Paired axial CT (left) and PSMA PET (right), 18F tracer. Slice 242 of 417. PET matrix 200×200, 4.1 mm in-plane voxel size.
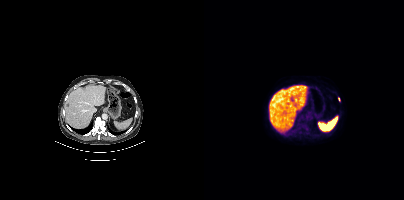
Coordinates are pixels of the whole 404×200 image, on the PET (right) panel. Small PSMA-avid focus (2 to 4 PET voxels across) near (center x, center y): (339, 99).